modality: PSMA PET/CT | tracer: 18F | view: axial
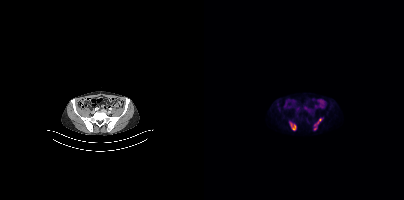
Coordinates are pixels of the whole 404×200 image, on the PET (right) panel. (showing 3 of 4 foci) PSMA-avid tumor lesion bounding box (x0, y0)-(x1, y1): (289, 122)-(296, 130). Small PSMA-avid foci (2 to 4 PET voxels across) near (center x, center y): (320, 119) | (314, 128).